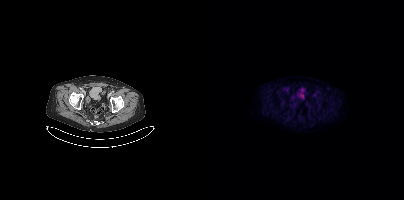
- Left: CT. Right: PSMA PET, same axial level, [18F]PSMA-1007 tracer
- acquired on Siemens Biograph mCT Flow 20
- PET matrix 200×200, 4.1 mm in-plane voxel size
Findings: Negative for PSMA-avid disease on this slice.